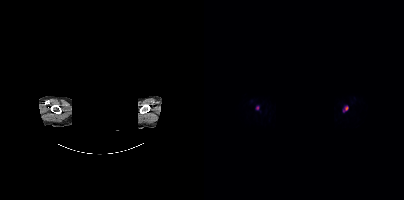
Left: CT. Right: PSMA PET, same axial level, 18F tracer. Acquired on Siemens Biograph mCT Flow 20. A rectangular block over the head has been blanked out for de-identification. Coordinates are pixels of the whole 404×200 image, on the PET (right) panel. PSMA-avid tumor lesion bounding box (x1, y1, x2, y2): x1=343 y1=105 x2=348 y2=112. Small PSMA-avid focus (2 to 4 PET voxels across) near (center x, center y): (257, 107).